Left: CT. Right: PSMA PET, same axial level, 18F-PSMA tracer. Acquired on Siemens Biograph mCT Flow 20. Slice position z = -1364 mm.
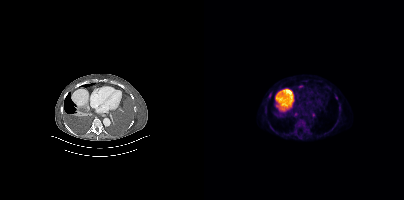
Coordinates are pixels of the whole 404×200 image, on the PET (right) panel. PSMA-avid tumor lesion bounding box (x0,y0,x1,y1): [298,85,303,88]. Small PSMA-avid foci (2 to 4 PET voxels across) near (center x, center y): (269, 95), (313, 114), (295, 114), (336, 97).